Technique: Left: CT. Right: PSMA PET, same axial level, 68Ga-PSMA tracer. acquired on GE Discovery 690. PET matrix 256×256, 2.7 mm in-plane voxel size.
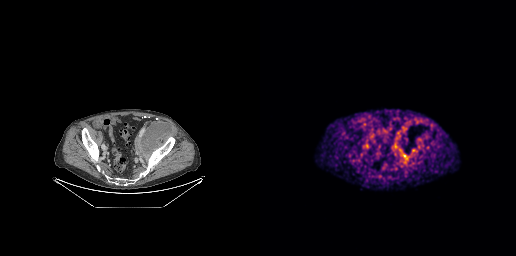
Findings: Coordinates are pixels of the whole 516×256 image, on the PET (right) panel. PSMA-avid tumor lesion bounding boxes (x0, y0)-(x1, y1): (399, 150)-(407, 159) / (410, 149)-(417, 154).